Paired axial CT (left) and PSMA PET (right), [18F]PSMA-1007 tracer.
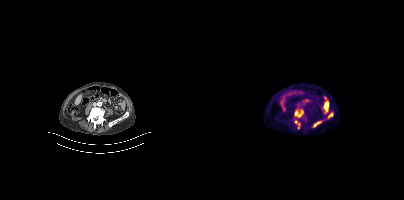
Coordinates are pixels of the whole 404×200 image, on the PET (right) panel. PSMA-avid tumor lesion bounding boxes (x0,y0,x1,y1): [294,109,303,118], [294,120,300,129].